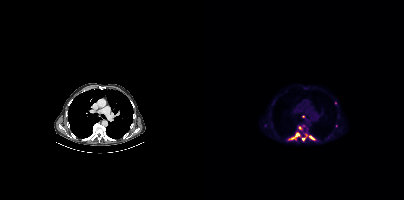
Technique: Two-panel axial: CT | PSMA PET, [18F]PSMA-1007 tracer. slice position z = 29 mm. PET matrix 200×200, 4.1 mm in-plane voxel size.
Findings: Coordinates are pixels of the whole 404×200 image, on the PET (right) panel. (showing 8 of 9 foci) PSMA-avid tumor lesion bounding boxes (x0, y0)-(x1, y1): (289, 132)-(299, 139) / (310, 136)-(314, 139). Small PSMA-avid foci (2 to 4 PET voxels across) near (center x, center y): (335, 103) / (303, 139) / (303, 125) / (299, 127) / (303, 116) / (306, 135).